- Two-panel axial: CT | PSMA PET, 18F tracer
- slice position z = -1377 mm
- PET matrix 200×200, 4.1 mm in-plane voxel size
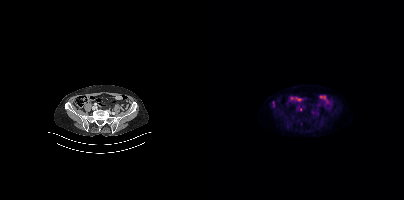
Findings: Only PSMA-avid lesion pieces thinner than 2 PET voxels on this slice (not listed).